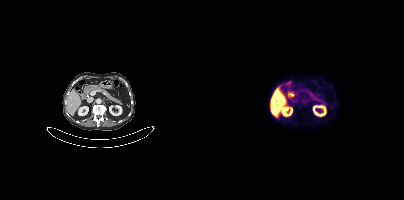
modality: PSMA PET/CT | tracer: [18F]PSMA-1007 | view: axial | PET matrix: 200×200
Coordinates are pixels of the whole 404×200 image, on the PET (right) panel. PSMA-avid tumor lesion bounding box (x1, y1, x2, y2): x1=306 y1=98 x2=310 y2=102.